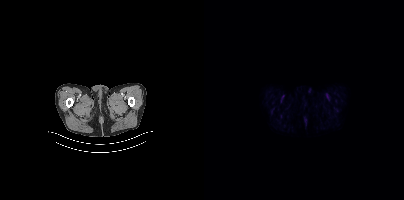
- Paired axial CT (left) and PSMA PET (right), [18F]PSMA-1007 tracer
- acquired on Siemens Biograph mCT Flow 20
Findings: This slice has no annotated PSMA-avid lesion.